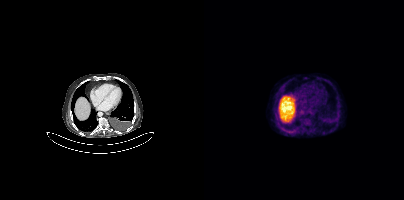
Findings: No PSMA-avid tumor lesions on this slice.
- Paired axial CT (left) and PSMA PET (right), [18F]PSMA-1007 tracer
- slice 264 of 425